Left: CT. Right: PSMA PET, same axial level, [18F]PSMA-1007 tracer. Acquired on Siemens Biograph mCT Flow 20. Slice 96 of 417.
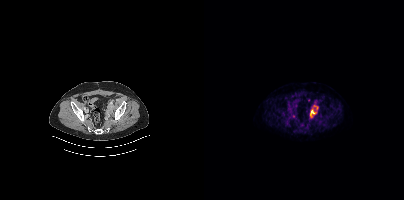
Coordinates are pixels of the whole 404×200 image, on the PET (right) panel. PSMA-avid tumor lesion bounding boxes (partial; 1 more focus not listed):
| # | x0 | y0 | x1 | y1 |
|---|---|---|---|---|
| 1 | 310 | 105 | 318 | 117 |